Any black rectangle over the head is a privacy mask, not anatomy.
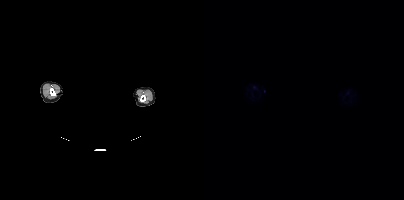
Negative for PSMA-avid disease on this slice.